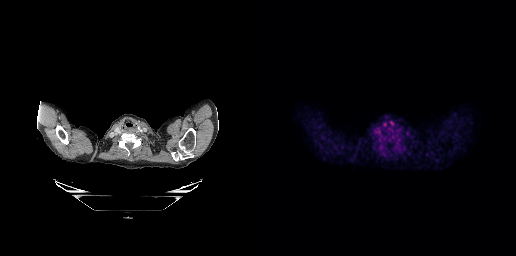
{"modality":"PSMA PET/CT","view":"axial","tracer":"[18F]PSMA-1007","image_size":[516,256],"boxes_on":"pet_panel","coord_format":"x0,y0,x1,y1","psma_avid_lesions":false}